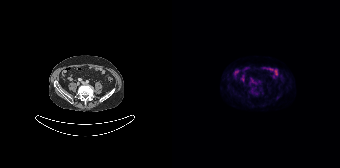
Paired axial CT (left) and PSMA PET (right), 18F tracer. This slice has no annotated PSMA-avid lesion.